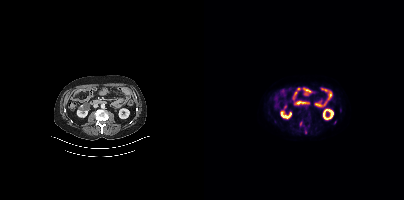
Coordinates are pixels of the whole 404×200 image, on the PET (right) panel. Small PSMA-avid foci (2 to 4 PET voxels across) near (center x, center y): (308, 125) | (306, 131) | (300, 123) | (335, 121).